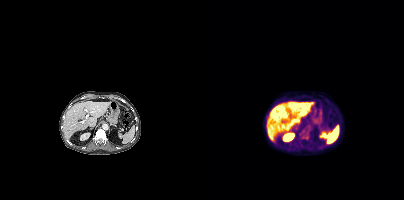
Two-panel axial: CT | PSMA PET, 18F-PSMA tracer. Slice 212 of 389. Coordinates are pixels of the whole 404×200 image, on the PET (right) panel. PSMA-avid tumor lesion bounding box (x0, y0)-(x1, y1): (302, 136)-(308, 140).